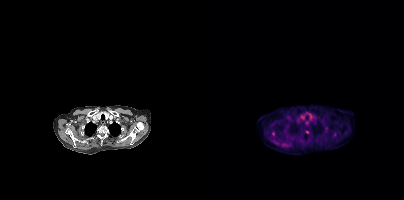
{"modality":"PSMA PET/CT","view":"axial","tracer":"18F-PSMA","image_size":[404,200],"boxes_on":"pet_panel","coord_format":"x0,y0,x1,y1","lesion_bboxes":[[334,132,336,136]],"small_foci_centers":[[273,133],[307,131]]}